Technique: Left: CT. Right: PSMA PET, same axial level, 18F-PSMA tracer. acquired on Siemens Biograph mCT Flow 20. PET matrix 200×200, 4.1 mm in-plane voxel size.
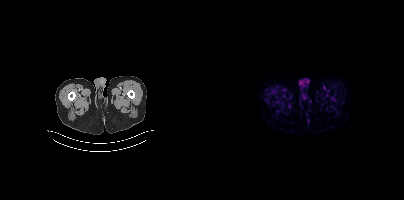
Findings: This slice has no annotated PSMA-avid lesion.